Paired axial CT (left) and PSMA PET (right), [18F]PSMA-1007 tracer. Slice position z = -755 mm. PET matrix 256×256, 2.7 mm in-plane voxel size.
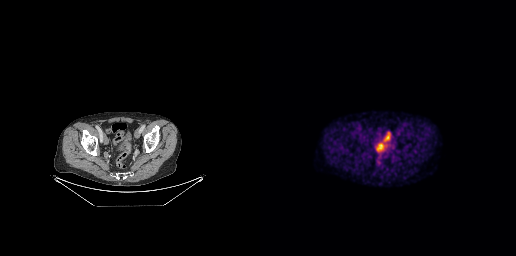
Negative for PSMA-avid disease on this slice.